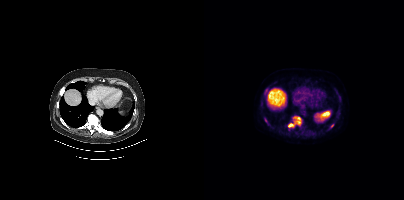
Technique: Left: CT. Right: PSMA PET, same axial level, [18F]PSMA-1007 tracer. PET matrix 200×200, 4.1 mm in-plane voxel size.
Findings: Coordinates are pixels of the whole 404×200 image, on the PET (right) panel. PSMA-avid tumor lesion bounding box (x0, y0)-(x1, y1): (288, 116)-(301, 127). Small PSMA-avid foci (2 to 4 PET voxels across) near (center x, center y): (266, 89); (332, 125); (265, 120).